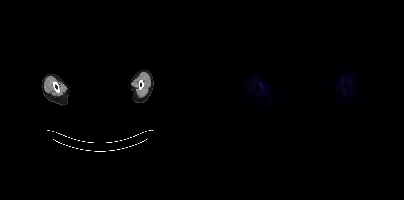
This slice has no annotated PSMA-avid lesion. Left: CT. Right: PSMA PET, same axial level, 18F tracer. Acquired on Siemens Biograph mCT Flow 20. Slice 406 of 423. An anonymization step blacked out a rectangle over the head in this scan.